Two-panel axial: CT | PSMA PET, [18F]PSMA-1007 tracer. Slice 212 of 407.
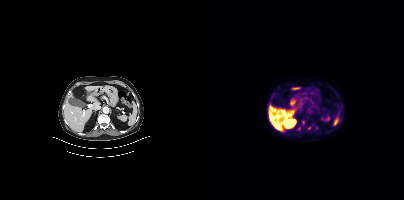
Coordinates are pixels of the whole 404×200 image, on the PET (right) panel. (showing 1 of 4 foci) Small PSMA-avid focus (2 to 4 PET voxels across) near (center x, center y): (298, 128).